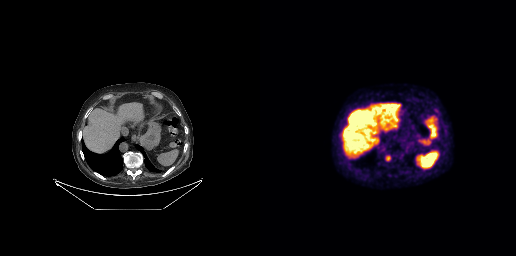
Coordinates are pixels of the whole 516×256 image, on the PET (right) panel. PSMA-avid tumor lesion bounding box (x1, y1, x2, y2): x1=386 y1=156 x2=389 y2=160. Paired axial CT (left) and PSMA PET (right), 18F tracer. Acquired on GE Discovery 690. Slice 163 of 263. PET matrix 256×256, 2.7 mm in-plane voxel size.